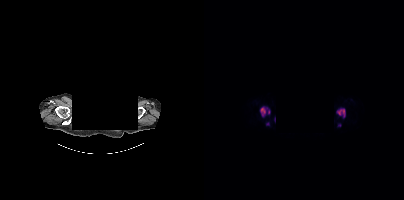
Technique: Left: CT. Right: PSMA PET, same axial level, 18F tracer. acquired on Siemens Biograph mCT Flow 20. PET matrix 200×200, 4.1 mm in-plane voxel size.
Note: De-identified by setting a box covering the face to black before release.
Findings: Coordinates are pixels of the whole 404×200 image, on the PET (right) panel. PSMA-avid tumor lesion bounding boxes (x0, y0)-(x1, y1): (260, 106)-(270, 117); (336, 108)-(345, 117). Small PSMA-avid foci (2 to 4 PET voxels across) near (center x, center y): (267, 123); (339, 125).